Technique: Two-panel axial: CT | PSMA PET, 18F-PSMA tracer.
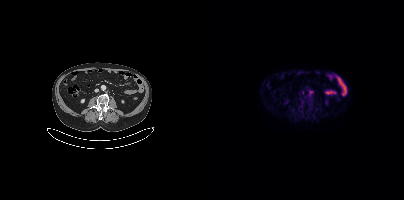
Findings: No tumor lesions annotated on this slice.